Two-panel axial: CT | PSMA PET, 18F tracer. Slice 29 of 383. PET matrix 200×200, 4.1 mm in-plane voxel size.
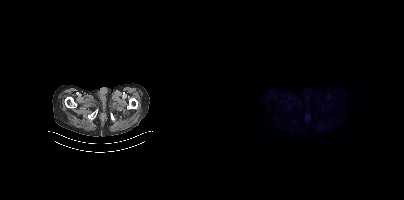
No PSMA-avid tumor lesions on this slice.